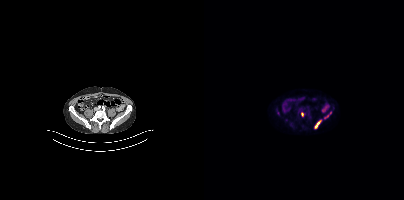
{"image_size":[404,200],"boxes_on":"pet_panel","coord_format":"x0,y0,x1,y1","lesion_bboxes":[[314,119,321,128],[324,115,328,118]],"small_foci_centers":[[302,114]],"modality":"PSMA PET/CT","view":"axial","tracer":"18F-PSMA"}